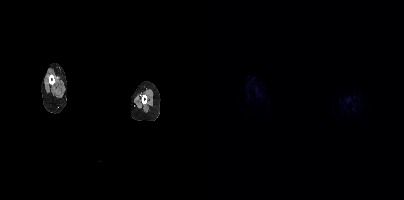
No tumor lesions annotated on this slice. Paired axial CT (left) and PSMA PET (right), 68Ga-PSMA tracer. Facial anatomy redacted by setting a rectangular region of the head to black.